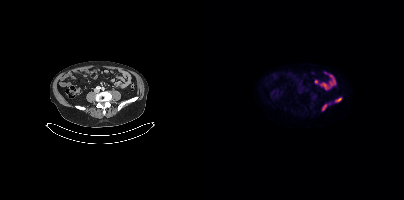
Coordinates are pixels of the whole 404×200 image, on the PET (right) panel. PSMA-avid tumor lesion bounding boxes (x0,y0,x1,y1): [335,97,341,102] [322,104,327,110].